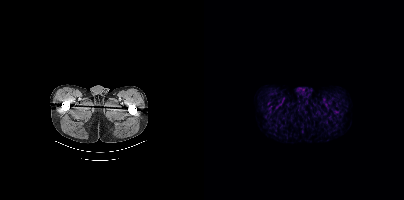
Technique: Paired axial CT (left) and PSMA PET (right), [18F]PSMA-1007 tracer. acquired on Siemens Biograph mCT Flow 20. slice position z = -1581 mm.
Findings: Negative for PSMA-avid disease on this slice.